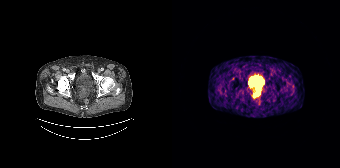
Technique: Two-panel axial: CT | PSMA PET, 68Ga-PSMA tracer. acquired on Siemens Biograph 64-4R TruePoint. slice 31 of 165. PET matrix 168×168, 4.1 mm in-plane voxel size.
Findings: Coordinates are pixels of the whole 340×168 image, on the PET (right) panel. PSMA-avid tumor lesion bounding box (x0, y0)-(x1, y1): (253, 91)-(260, 97).